Left: CT. Right: PSMA PET, same axial level, 18F tracer.
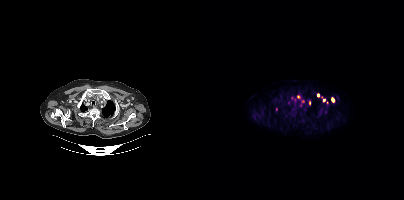
Coordinates are pixels of the whole 404×200 image, on the PET (right) panel. (showing 7 of 10 foci) PSMA-avid tumor lesion bounding boxes (x1, y1, x2, y2): x1=331 y1=97 x2=334 y2=102 / x1=317 y1=93 x2=319 y2=97. Small PSMA-avid foci (2 to 4 PET voxels across) near (center x, center y): (298, 96) / (324, 100) / (309, 102) / (276, 109) / (288, 102).